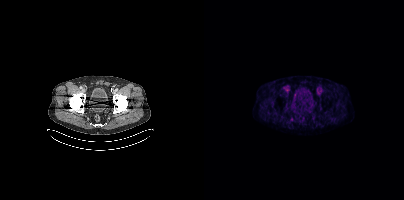
No tumor lesions annotated on this slice.